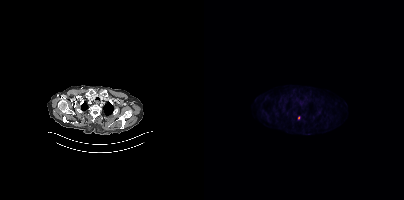
modality: PSMA PET/CT | tracer: 18F | view: axial | PET matrix: 200×200
Coordinates are pixels of the whole 404×200 image, on the PET (right) panel. Small PSMA-avid focus (2 to 4 PET voxels across) near (center x, center y): (299, 117).